Left: CT. Right: PSMA PET, same axial level, [18F]PSMA-1007 tracer. PET matrix 200×200, 4.1 mm in-plane voxel size.
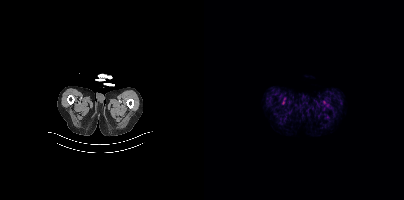
This slice has no annotated PSMA-avid lesion.